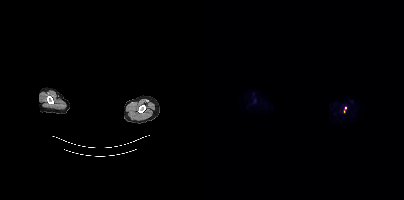
{"modality":"PSMA PET/CT","view":"axial","tracer":"18F-PSMA","image_size":[404,200],"boxes_on":"pet_panel","coord_format":"x0,y0,x1,y1","deidentification":"privacy mask over head","lesion_bboxes":[[344,107,346,112]]}